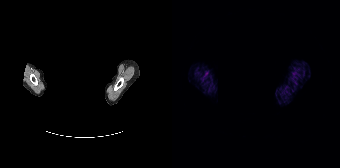
{"image_size":[340,168],"boxes_on":"pet_panel","coord_format":"x0,y0,x1,y1","psma_avid_lesions":false,"redaction":"head region blacked out before release","modality":"PSMA PET/CT","view":"axial","tracer":"68Ga"}